Two-panel axial: CT | PSMA PET, 18F-PSMA tracer. Acquired on GE Discovery 690.
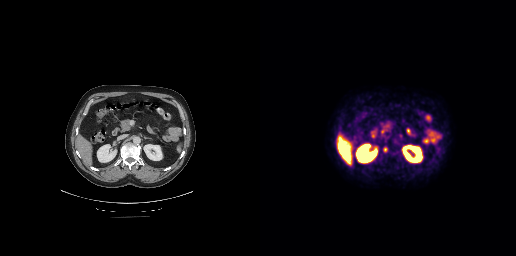
Coordinates are pixels of the whole 516×256 image, on the PET (right) panel. Small PSMA-avid focus (2 to 4 PET voxels across) near (center x, center y): (385, 149).